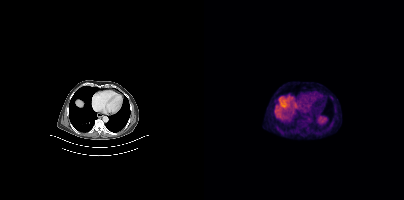
{"image_size":[404,200],"boxes_on":"pet_panel","coord_format":"x0,y0,x1,y1","psma_avid_lesions":false,"modality":"PSMA PET/CT","view":"axial","tracer":"18F-PSMA"}